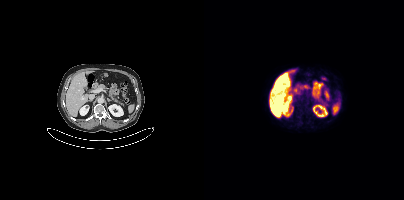
- Two-panel axial: CT | PSMA PET, 18F-PSMA tracer
- acquired on Siemens Biograph mCT Flow 20
- slice 231 of 433
Findings: Coordinates are pixels of the whole 404×200 image, on the PET (right) panel. PSMA-avid tumor lesion bounding box (x1, y1, x2, y2): x1=296 y1=97 x2=300 y2=100.